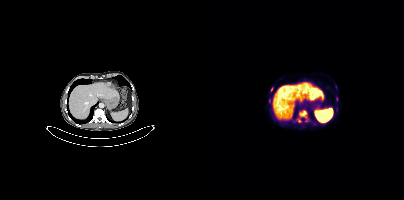
Findings: Coordinates are pixels of the whole 404×200 image, on the PET (right) panel. (showing 3 of 5 foci) PSMA-avid tumor lesion bounding boxes (x0, y0)-(x1, y1): (299, 110)-(306, 118) / (271, 87)-(273, 91). Small PSMA-avid focus (2 to 4 PET voxels across) near (center x, center y): (299, 120).
Technique: Left: CT. Right: PSMA PET, same axial level, [18F]PSMA-1007 tracer. acquired on Siemens Biograph mCT Flow 20. PET matrix 200×200, 4.1 mm in-plane voxel size.